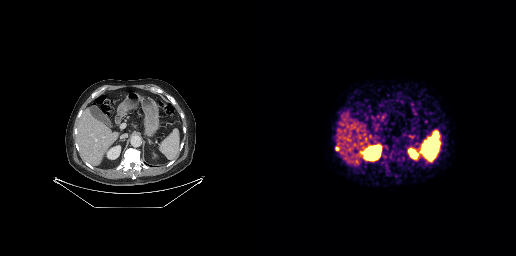
{"image_size":[516,256],"boxes_on":"pet_panel","coord_format":"x0,y0,x1,y1","lesion_bboxes":[[335,146,339,151]],"modality":"PSMA PET/CT","view":"axial","tracer":"68Ga-PSMA"}